modality: PSMA PET/CT | tracer: 18F | view: axial
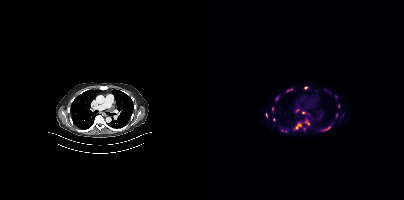
Coordinates are pixels of the whole 404×200 image, on the PET (right) panel. (showing 15 of 18 foci) PSMA-avid tumor lesion bounding boxes (x0, y0)-(x1, y1): (295, 123)-(302, 129); (321, 126)-(330, 131); (286, 88)-(292, 92); (306, 120)-(309, 124); (276, 96)-(278, 100); (265, 113)-(267, 117); (336, 113)-(337, 117). Small PSMA-avid foci (2 to 4 PET voxels across) near (center x, center y): (297, 110); (272, 108); (338, 105); (304, 129); (305, 87); (303, 112); (273, 119); (285, 131).